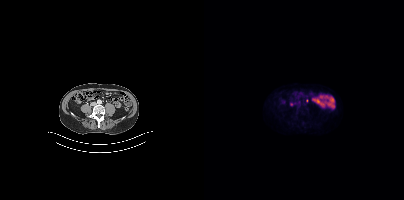
Technique: Two-panel axial: CT | PSMA PET, 18F tracer. acquired on Siemens Biograph mCT Flow 20.
Findings: Coordinates are pixels of the whole 404×200 image, on the PET (right) panel. (showing 1 of 2 foci) Small PSMA-avid focus (2 to 4 PET voxels across) near (center x, center y): (291, 104).